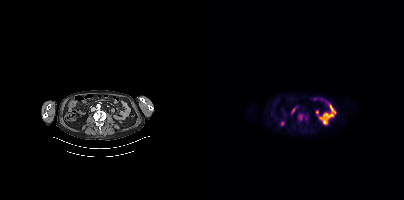
- Two-panel axial: CT | PSMA PET, 18F tracer
Findings: Coordinates are pixels of the whole 404×200 image, on the PET (right) panel. PSMA-avid tumor lesion bounding box (x0, y0)-(x1, y1): (298, 113)-(307, 120).